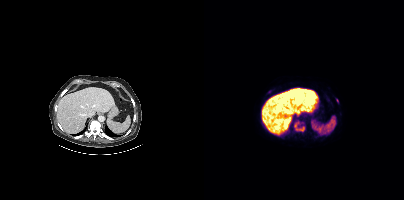
{"image_size":[404,200],"boxes_on":"pet_panel","coord_format":"x0,y0,x1,y1","lesion_bboxes":[[294,120,305,131]],"small_foci_centers":[[337,100],[269,91]],"modality":"PSMA PET/CT","view":"axial","tracer":"18F"}